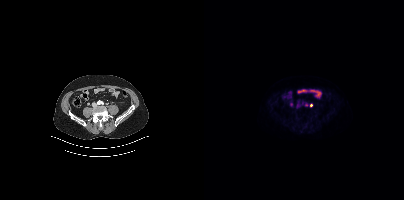
{"modality":"PSMA PET/CT","view":"axial","tracer":"18F","image_size":[404,200],"boxes_on":"pet_panel","coord_format":"x0,y0,x1,y1","lesion_bboxes":[],"small_foci_centers":[[311,105]]}